Left: CT. Right: PSMA PET, same axial level, [18F]PSMA-1007 tracer. Acquired on Siemens Biograph mCT Flow 20. Slice position z = -1012 mm. PET matrix 200×200, 4.1 mm in-plane voxel size. Any black rectangle over the head is a privacy mask, not anatomy.
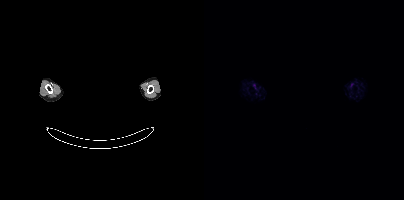
No PSMA-avid tumor lesions on this slice.